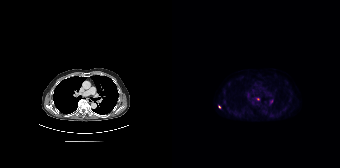
Findings: Coordinates are pixels of the whole 340×168 image, on the PET (right) panel. Small PSMA-avid foci (2 to 4 PET voxels across) near (center x, center y): (271, 101); (219, 106); (258, 99).
Technique: Left: CT. Right: PSMA PET, same axial level, 18F-PSMA tracer. slice 117 of 165. PET matrix 168×168, 4.1 mm in-plane voxel size.